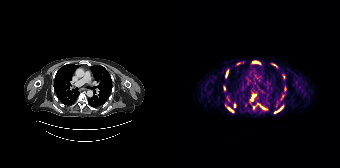
Coordinates are pixels of the whole 340×168 image, on the PET (right) panel. (showing 12 of 13 foci) PSMA-avid tumor lesion bounding boxes (x0,y0,x1,y1): [274,107,282,113]; [250,94,256,101]; [260,105,267,109]; [227,107,233,112]; [252,61,259,63]; [226,70,228,77]; [272,64,277,67]; [285,86,286,90]. Small PSMA-avid foci (2 to 4 PET voxels across) near (center x, center y): (283, 76); (234, 106); (253, 107); (238, 63).